modality: PSMA PET/CT | tracer: 18F-PSMA | view: axial
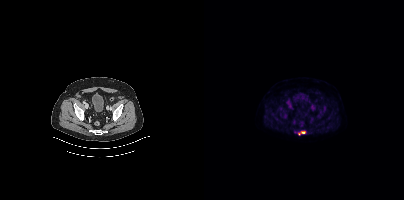
Coordinates are pixels of the whole 404×200 image, on the PET (right) panel. PSMA-avid tumor lesion bounding box (x0,y0,x1,y1): [298,131,305,135].